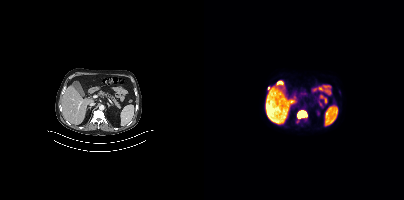
{"modality":"PSMA PET/CT","view":"axial","tracer":"[18F]PSMA-1007","image_size":[404,200],"boxes_on":"pet_panel","coord_format":"x0,y0,x1,y1","lesion_bboxes":[[297,110,307,119]],"small_foci_centers":[[269,87]]}